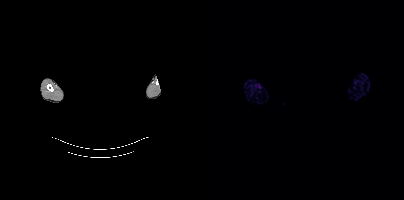
Findings: No tumor lesions annotated on this slice.
Technique: Two-panel axial: CT | PSMA PET, 18F tracer. slice 444 of 448.
Note: Face de-identified by blanking a block of the head.